Two-panel axial: CT | PSMA PET, [18F]PSMA-1007 tracer. PET matrix 200×200, 4.1 mm in-plane voxel size.
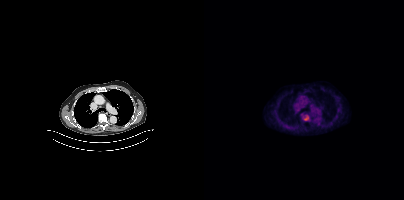
Coordinates are pixels of the whole 404×200 image, on the PET (right) panel. PSMA-avid tumor lesion bounding box (x1, y1, x2, y2): x1=304 y1=115 x2=308 y2=120.